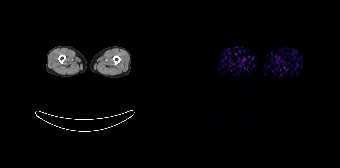
{"modality":"PSMA PET/CT","view":"axial","tracer":"68Ga-PSMA","image_size":[340,168],"boxes_on":"pet_panel","coord_format":"x0,y0,x1,y1","psma_avid_lesions":false}